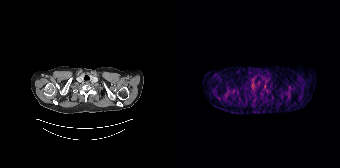
Left: CT. Right: PSMA PET, same axial level, [68Ga]Ga-PSMA-11 tracer. PET matrix 168×168, 4.1 mm in-plane voxel size. Negative for PSMA-avid disease on this slice.